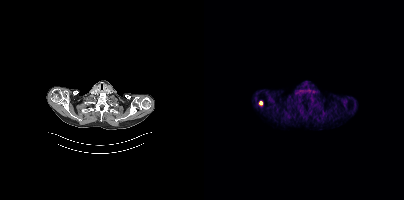
Findings: Coordinates are pixels of the whole 404×200 image, on the PET (right) panel. Small PSMA-avid focus (2 to 4 PET voxels across) near (center x, center y): (260, 102).
Technique: Paired axial CT (left) and PSMA PET (right), 18F tracer.